modality: PSMA PET/CT | tracer: 18F-PSMA | view: axial | PET matrix: 200×200
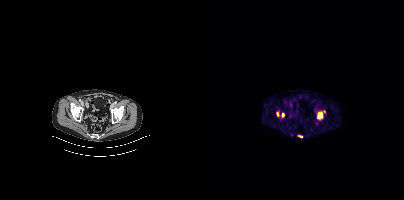
Coordinates are pixels of the whole 404×200 image, on the PET (right) panel. PSMA-avid tumor lesion bounding boxes (x0,y0,x1,y1): [317,110,325,119] [282,113,284,117] [298,135,302,137] [276,112,278,116].